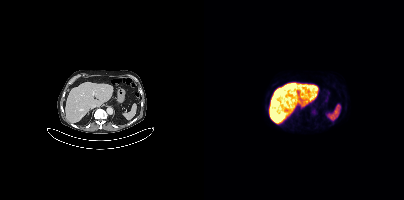
{"image_size":[404,200],"boxes_on":"pet_panel","coord_format":"x0,y0,x1,y1","psma_avid_lesions":false,"modality":"PSMA PET/CT","view":"axial","tracer":"18F-PSMA"}